modality: PSMA PET/CT | tracer: [18F]PSMA-1007 | view: axial
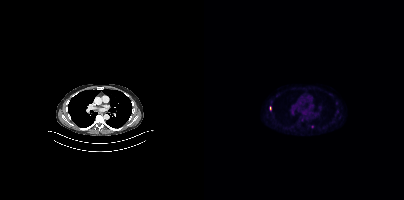
Coordinates are pixels of the whole 404×200 image, on the PET (right) panel. (showing 2 of 3 foci) Small PSMA-avid foci (2 to 4 PET voxels across) near (center x, center y): (312, 126) / (270, 107).